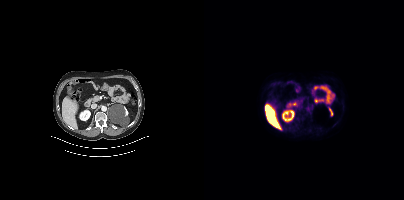
Left: CT. Right: PSMA PET, same axial level, [18F]PSMA-1007 tracer. PET matrix 200×200, 4.1 mm in-plane voxel size. No PSMA-avid tumor lesions on this slice.